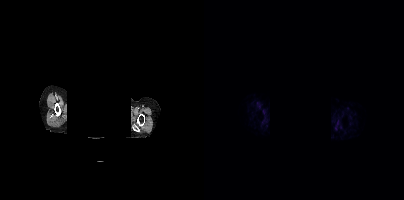
This slice has no annotated PSMA-avid lesion. Left: CT. Right: PSMA PET, same axial level, [68Ga]Ga-PSMA-11 tracer. Acquired on Siemens Biograph mCT Flow 20. A rectangle over the head was blacked out to remove identifiable facial features.